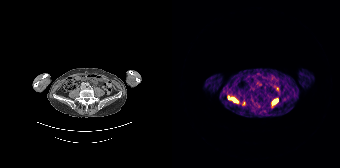
{"modality":"PSMA PET/CT","view":"axial","tracer":"68Ga","image_size":[340,168],"boxes_on":"pet_panel","coord_format":"x0,y0,x1,y1","lesion_bboxes":[[228,96,238,102],[272,99,278,104]]}